Technique: Two-panel axial: CT | PSMA PET, [68Ga]Ga-PSMA-11 tracer. acquired on Siemens Biograph mCT Flow 20. slice position z = 1015 mm. PET matrix 200×200, 4.1 mm in-plane voxel size.
Note: Facial anatomy redacted by setting a rectangular region of the head to black.
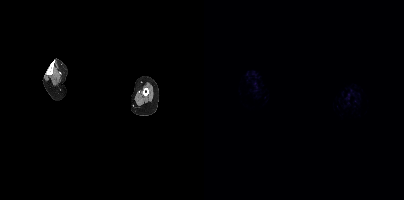
Findings: No tumor lesions annotated on this slice.